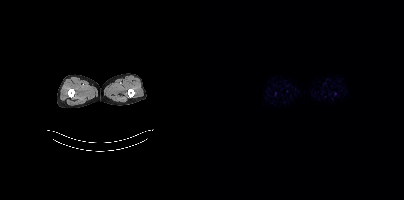
Negative for PSMA-avid disease on this slice.